Two-panel axial: CT | PSMA PET, 18F tracer. Acquired on Siemens Biograph mCT Flow 20. PET matrix 200×200, 4.1 mm in-plane voxel size.
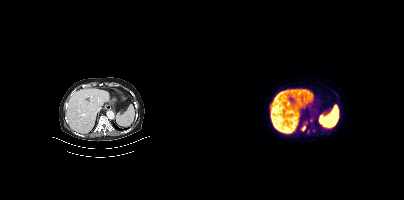
Coordinates are pixels of the whole 404×200 image, on the PET (right) panel. PSMA-avid tumor lesion bounding boxes (partial; 3 more foci not listed):
| # | x0 | y0 | x1 | y1 |
|---|---|---|---|---|
| 1 | 302 | 126 | 305 | 130 |
| 2 | 307 | 129 | 309 | 134 |
Small PSMA-avid focus (2 to 4 PET voxels across) near (center x, center y): (313, 130).